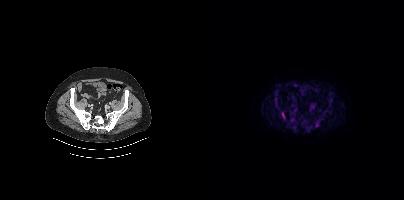
- Two-panel axial: CT | PSMA PET, 18F tracer
- slice position z = -1297 mm
- PET matrix 200×200, 4.1 mm in-plane voxel size
Findings: Coordinates are pixels of the whole 404×200 image, on the PET (right) panel. (showing 9 of 10 foci) PSMA-avid tumor lesion bounding boxes (x1, y1, x2, y2): x1=291 y1=121 x2=297 y2=129; x1=274 y1=99 x2=280 y2=109; x1=281 y1=111 x2=285 y2=119; x1=315 y1=120 x2=319 y2=126; x1=328 y1=96 x2=332 y2=103; x1=324 y1=109 x2=328 y2=113. Small PSMA-avid foci (2 to 4 PET voxels across) near (center x, center y): (294, 110); (308, 128); (276, 91).